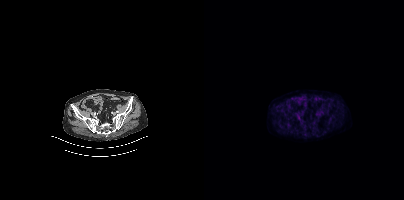
modality: PSMA PET/CT | tracer: [18F]PSMA-1007 | view: axial | PET matrix: 200×200
No PSMA-avid tumor lesions on this slice.